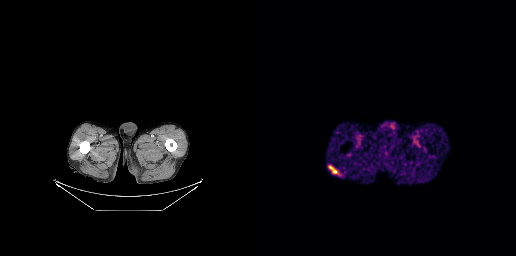
Negative for PSMA-avid disease on this slice.